modality: PSMA PET/CT | tracer: 18F-PSMA | view: axial
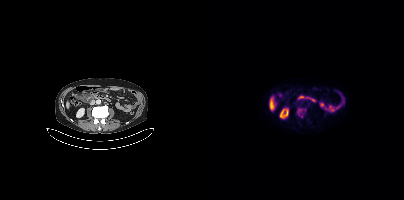
Coordinates are pixels of the whole 404×200 image, on the PET (right) panel. PSMA-avid tumor lesion bounding box (x0, y0)-(x1, y1): (297, 108)-(306, 117).